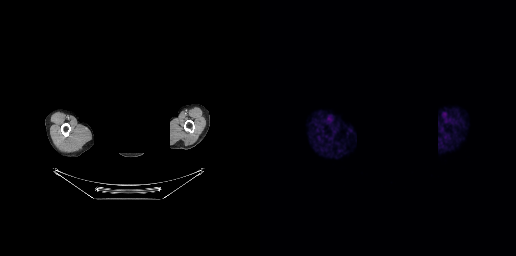
{"image_size":[516,256],"boxes_on":"pet_panel","coord_format":"x0,y0,x1,y1","psma_avid_lesions":false,"modality":"PSMA PET/CT","view":"axial","tracer":"[68Ga]Ga-PSMA-11","deidentification":"head region blacked out before release"}